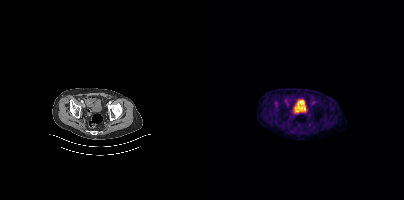
Negative for PSMA-avid disease on this slice.